- Left: CT. Right: PSMA PET, same axial level, [18F]PSMA-1007 tracer
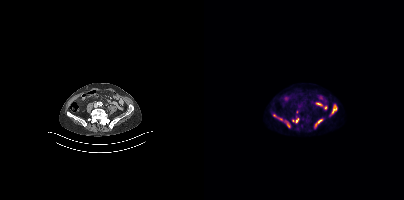
Findings: Coordinates are pixels of the whole 404×200 image, on the PET (right) panel. PSMA-avid tumor lesion bounding boxes (x1, y1, x2, y2): x1=330 y1=104 x2=337 y2=115; x1=292 y1=116 x2=299 y2=123; x1=315 y1=119 x2=322 y2=127; x1=287 y1=122 x2=290 y2=127. Small PSMA-avid foci (2 to 4 PET voxels across) near (center x, center y): (274, 115); (280, 119); (297, 112).